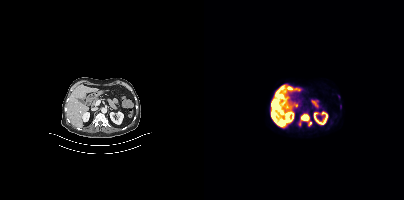
{"modality":"PSMA PET/CT","view":"axial","tracer":"18F-PSMA","image_size":[404,200],"boxes_on":"pet_panel","coord_format":"x0,y0,x1,y1","lesion_bboxes":[[275,91,284,98],[272,101,277,107],[301,116,308,120],[286,86,291,90]]}